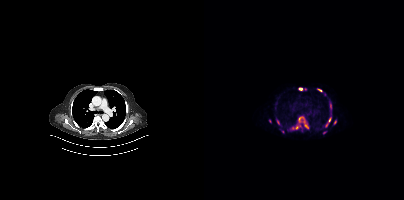
{"modality":"PSMA PET/CT","view":"axial","tracer":"[68Ga]Ga-PSMA-11","image_size":[404,200],"boxes_on":"pet_panel","coord_format":"x0,y0,x1,y1","partial":true,"lesion_bboxes":[[292,118,301,129],[303,121,307,127],[329,100,331,105],[334,120,336,124],[326,121,329,126],[318,89,322,91]],"small_foci_centers":[[330,108],[300,89],[277,121],[330,117],[269,121]]}